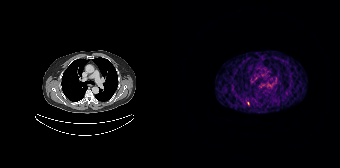
Coordinates are pixels of the whole 340×168 image, on the PET (right) panel. Small PSMA-avid focus (2 to 4 PET voxels across) near (center x, center y): (247, 103). Paired axial CT (left) and PSMA PET (right), 68Ga tracer. Slice position z = -804 mm. PET matrix 168×168, 4.1 mm in-plane voxel size.